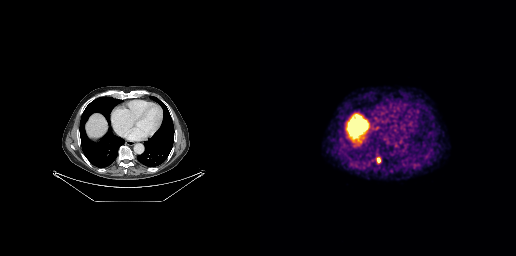
Technique: Two-panel axial: CT | PSMA PET, [68Ga]Ga-PSMA-11 tracer.
Findings: Coordinates are pixels of the whole 516×256 image, on the PET (right) panel. PSMA-avid tumor lesion bounding box (x1, y1, x2, y2): x1=376 y1=157 x2=380 y2=163.